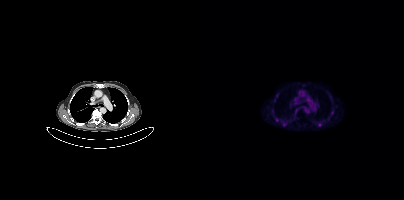
Findings: Coordinates are pixels of the whole 404×200 image, on the PET (right) panel. Small PSMA-avid foci (2 to 4 PET voxels across) near (center x, center y): (319, 124) / (277, 119).
Technique: Two-panel axial: CT | PSMA PET, [18F]PSMA-1007 tracer. acquired on Siemens Biograph mCT Flow 20.